- Paired axial CT (left) and PSMA PET (right), [68Ga]Ga-PSMA-11 tracer
- acquired on Siemens Biograph 64-4R TruePoint
- slice 161 of 195
- PET matrix 168×168, 4.1 mm in-plane voxel size
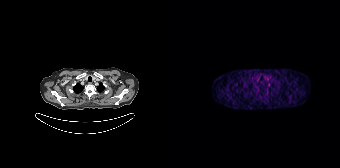
Findings: No tumor lesions annotated on this slice.